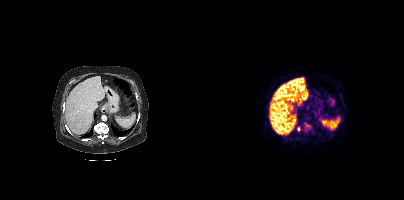
Coordinates are pixels of the whole 404×200 image, on the PET (right) panel. PSMA-avid tumor lesion bounding box (x1, y1, x2, y2): x1=306 y1=125 x2=310 y2=126. Small PSMA-avid focus (2 to 4 PET voxels across) near (center x, center y): (298, 128). Two-panel axial: CT | PSMA PET, 68Ga tracer. Slice 238 of 444.